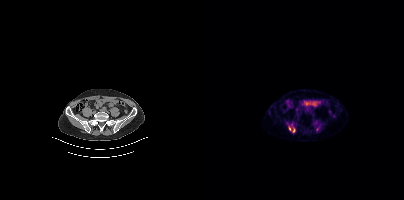
modality: PSMA PET/CT | tracer: [68Ga]Ga-PSMA-11 | view: axial
Coordinates are pixels of the whole 404×200 image, on the PET (right) panel. PSMA-avid tumor lesion bounding box (x0,y0,x1,y1): [293,128,295,132]. Small PSMA-avid focus (2 to 4 PET voxels across) near (center x, center y): (289, 128).